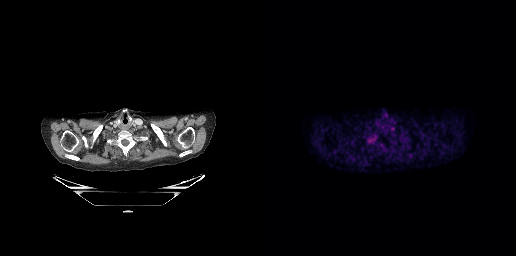
- Two-panel axial: CT | PSMA PET, [18F]PSMA-1007 tracer
Findings: Coordinates are pixels of the whole 516×256 image, on the PET (right) panel. PSMA-avid tumor lesion bounding box (x0,y0,x1,y1): [368,135,376,142].